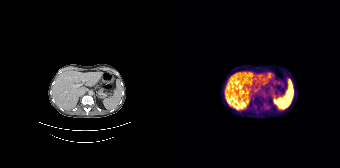
No PSMA-avid tumor lesions on this slice.